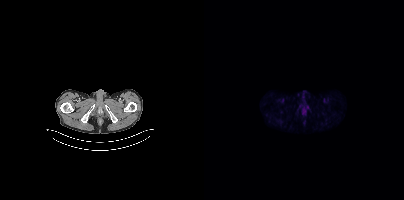
Paired axial CT (left) and PSMA PET (right), 18F-PSMA tracer. Acquired on Siemens Biograph mCT Flow 20. No PSMA-avid tumor lesions on this slice.